modality: PSMA PET/CT | tracer: 18F-PSMA | view: axial | PET matrix: 200×200
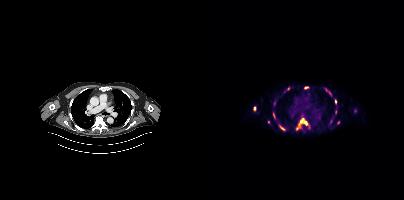
Coordinates are pixels of the whole 404×200 image, on the PET (right) panel. (showing 11 of 14 foci) PSMA-avid tumor lesion bounding boxes (x1, y1, x2, y2): x1=296 y1=118 x2=308 y2=129 | x1=304 y1=86 x2=308 y2=89 | x1=279 y1=126 x2=284 y2=130 | x1=335 y1=99 x2=336 y2=104 | x1=273 y1=113 x2=275 y2=118. Small PSMA-avid foci (2 to 4 PET voxels across) near (center x, center y): (288, 88) | (254, 108) | (330, 94) | (326, 90) | (335, 112) | (338, 122).